- Paired axial CT (left) and PSMA PET (right), 18F-PSMA tracer
- slice 134 of 963
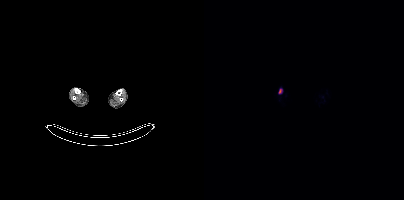
Findings: Coordinates are pixels of the whole 404×200 image, on the PET (right) panel. Small PSMA-avid focus (2 to 4 PET voxels across) near (center x, center y): (279, 89).